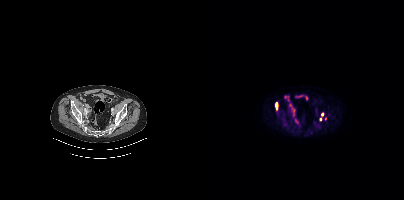
Coordinates are pixels of the whole 404×200 image, on the PET (right) panel. PSMA-avid tumor lesion bounding box (x0,y0,x1,y1): [275,103,277,109]. Small PSMA-avid foci (2 to 4 PET voxels across) near (center x, center y): (322, 114); (320, 119).
modality: PSMA PET/CT | tracer: 18F-PSMA | view: axial | PET matrix: 200×200